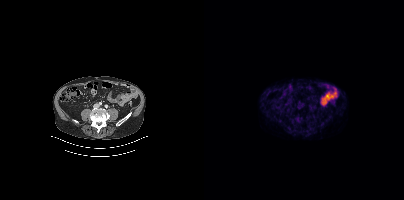
modality: PSMA PET/CT | tracer: [18F]PSMA-1007 | view: axial
No tumor lesions annotated on this slice.